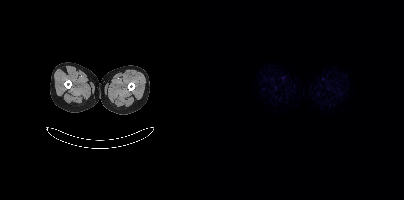
{"modality":"PSMA PET/CT","view":"axial","tracer":"18F-PSMA","image_size":[404,200],"boxes_on":"pet_panel","coord_format":"x0,y0,x1,y1","psma_avid_lesions":false}